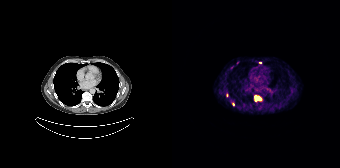
Coordinates are pixels of the whole 340×168 image, on the PET (right) panel. PSMA-avid tumor lesion bounding box (x1, y1, x2, y2): x1=254 y1=95 x2=261 y2=101. Small PSMA-avid foci (2 to 4 PET voxels across) near (center x, center y): (227, 94) | (233, 104) | (260, 62).